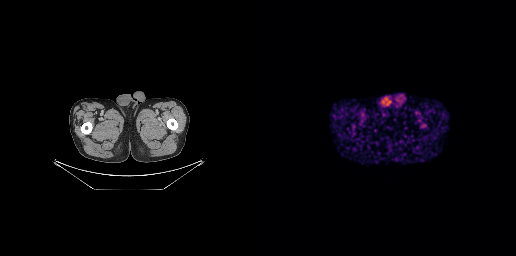
{"modality":"PSMA PET/CT","view":"axial","tracer":"[68Ga]Ga-PSMA-11","image_size":[516,256],"boxes_on":"pet_panel","coord_format":"x0,y0,x1,y1","psma_avid_lesions":false}